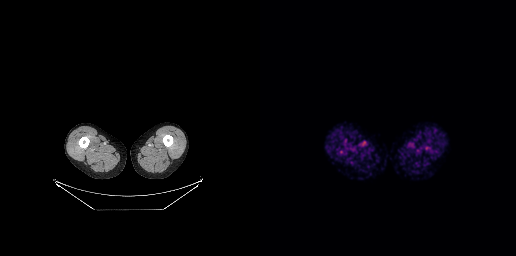
Findings: No tumor lesions annotated on this slice.
- Left: CT. Right: PSMA PET, same axial level, 18F tracer
- slice 7 of 263
- PET matrix 256×256, 2.7 mm in-plane voxel size